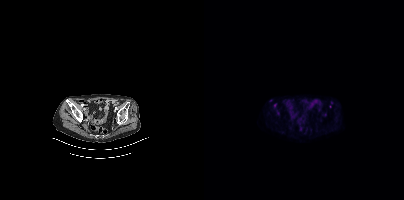
Only PSMA-avid lesion pieces thinner than 2 PET voxels on this slice (not listed). Left: CT. Right: PSMA PET, same axial level, 68Ga-PSMA tracer. Slice position z = -1484 mm. PET matrix 200×200, 4.1 mm in-plane voxel size.